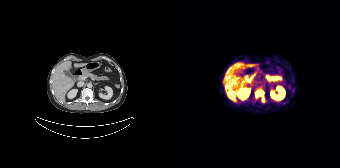
Findings: Coordinates are pixels of the whole 340×168 image, on the PET (right) panel. PSMA-avid tumor lesion bounding box (x0, y0)-(x1, y1): (256, 90)-(264, 101).
Technique: Left: CT. Right: PSMA PET, same axial level, 68Ga-PSMA tracer. slice position z = -1330 mm.